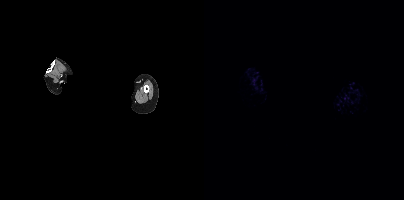
A rectangle over the head was blacked out to remove identifiable facial features. Two-panel axial: CT | PSMA PET, [68Ga]Ga-PSMA-11 tracer. Slice position z = 1029 mm. Negative for PSMA-avid disease on this slice.